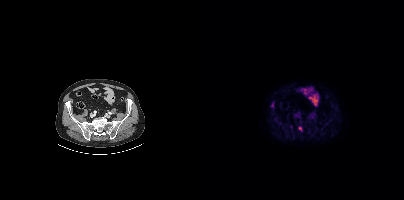
Technique: Two-panel axial: CT | PSMA PET, 18F tracer. acquired on Siemens Biograph mCT Flow 20.
Findings: Coordinates are pixels of the whole 404×200 image, on the PET (right) panel. Small PSMA-avid focus (2 to 4 PET voxels across) near (center x, center y): (300, 128).